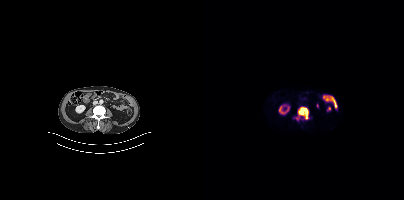
Findings: Coordinates are pixels of the whole 404×200 image, on the PET (right) panel. PSMA-avid tumor lesion bounding box (x0,y0,x1,y1): [295,107,308,120].
Technique: Left: CT. Right: PSMA PET, same axial level, 18F-PSMA tracer. PET matrix 200×200, 4.1 mm in-plane voxel size.